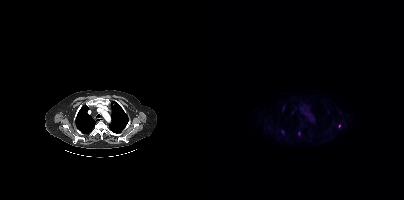
{"modality":"PSMA PET/CT","view":"axial","tracer":"18F","image_size":[404,200],"boxes_on":"pet_panel","coord_format":"x0,y0,x1,y1","partial":true,"lesion_bboxes":[]}